Left: CT. Right: PSMA PET, same axial level, [18F]PSMA-1007 tracer. Acquired on Siemens Biograph mCT Flow 20. Slice 235 of 429. PET matrix 200×200, 4.1 mm in-plane voxel size.
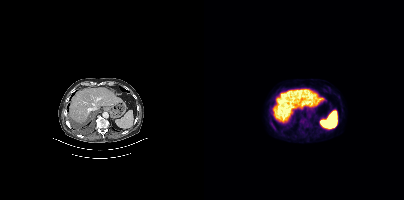
Coordinates are pixels of the whole 404×200 image, on the PET (right) panel. PSMA-avid tumor lesion bounding box (x0, y0)-(x1, y1): (273, 126)-(275, 130). Small PSMA-avid focus (2 to 4 PET voxels across) near (center x, center y): (300, 121).